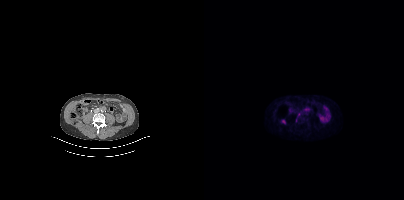
Paired axial CT (left) and PSMA PET (right), 18F tracer. Slice 160 of 435. PET matrix 200×200, 4.1 mm in-plane voxel size. Coordinates are pixels of the whole 404×200 image, on the PET (right) panel. PSMA-avid tumor lesion bounding boxes (x0, y0)-(x1, y1): (281, 119)-(285, 123) / (305, 108)-(309, 110).